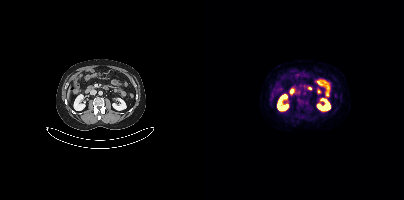
Left: CT. Right: PSMA PET, same axial level, [18F]PSMA-1007 tracer. Acquired on Siemens Biograph mCT Flow 20. No PSMA-avid tumor lesions on this slice.